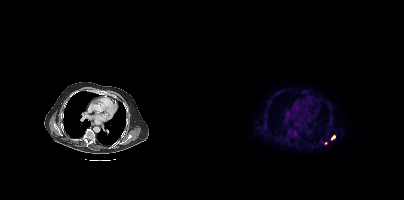
Two-panel axial: CT | PSMA PET, 18F tracer. Slice 295 of 431. PET matrix 200×200, 4.1 mm in-plane voxel size. Coordinates are pixels of the whole 404×200 image, on the PET (right) panel. (showing 1 of 2 foci) PSMA-avid tumor lesion bounding box (x0, y0)-(x1, y1): (331, 135)-(335, 139).